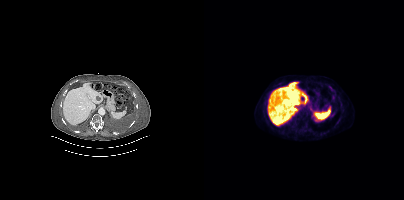
Technique: Paired axial CT (left) and PSMA PET (right), 18F tracer. slice 182 of 344.
Findings: Coordinates are pixels of the whole 404×200 image, on the PET (right) panel. PSMA-avid tumor lesion bounding box (x0, y0)-(x1, y1): (329, 86)-(332, 90). Small PSMA-avid foci (2 to 4 PET voxels across) near (center x, center y): (306, 101) | (333, 112).